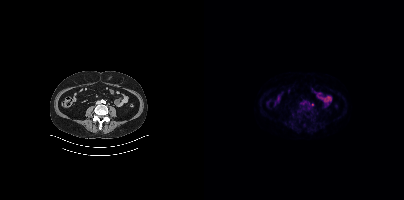
Only PSMA-avid lesion pieces thinner than 2 PET voxels on this slice (not listed). Paired axial CT (left) and PSMA PET (right), [18F]PSMA-1007 tracer. Acquired on Siemens Biograph mCT Flow 20.